- Paired axial CT (left) and PSMA PET (right), [18F]PSMA-1007 tracer
- acquired on GE Discovery 690
- PET matrix 256×256, 2.7 mm in-plane voxel size
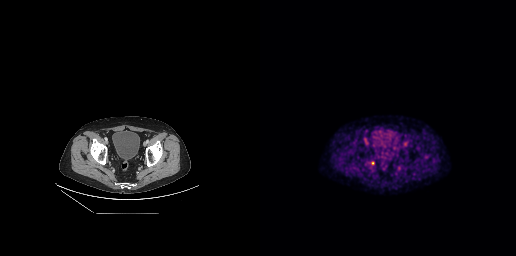
Findings: Coordinates are pixels of the whole 516×256 image, on the PET (right) panel. Small PSMA-avid focus (2 to 4 PET voxels across) near (center x, center y): (372, 163).